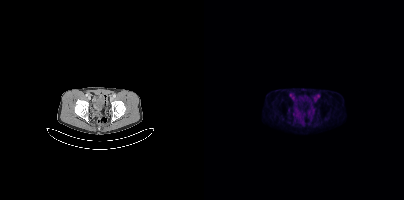
No PSMA-avid tumor lesions on this slice.